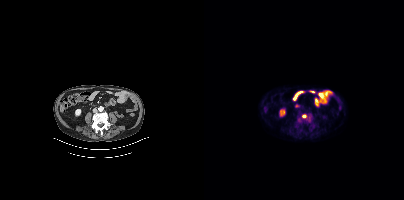
- Paired axial CT (left) and PSMA PET (right), 18F tracer
- acquired on Siemens Biograph mCT Flow 20
- PET matrix 200×200, 4.1 mm in-plane voxel size
Findings: Coordinates are pixels of the whole 404×200 image, on the PET (right) panel. Small PSMA-avid focus (2 to 4 PET voxels across) near (center x, center y): (304, 116).